Technique: Two-panel axial: CT | PSMA PET, [68Ga]Ga-PSMA-11 tracer. acquired on Siemens Biograph 64-4R TruePoint. slice position z = -196 mm.
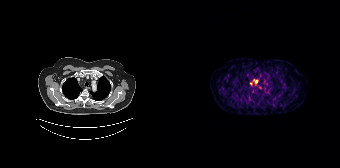
Findings: Coordinates are pixels of the whole 340×168 image, on the PET (right) panel. Small PSMA-avid foci (2 to 4 PET voxels across) near (center x, center y): (251, 83) / (256, 81).